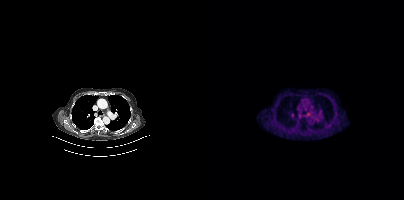
Coordinates are pixels of the whole 404×200 image, on the PET (right) panel. Small PSMA-avid focus (2 to 4 PET voxels across) near (center x, center y): (308, 113).